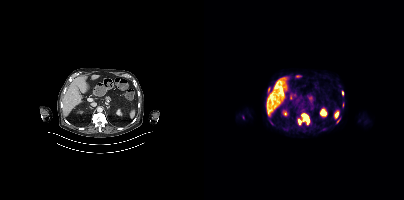
Coordinates are pixels of the whole 404×200 image, on the PET (right) panel. PSMA-avid tumor lesion bounding boxes:
| # | x0 | y0 | x1 | y1 |
|---|---|---|---|---|
| 1 | 302 | 114 | 309 | 123 |
| 2 | 298 | 119 | 301 | 124 |
| 3 | 268 | 87 | 270 | 92 |
| 4 | 342 | 92 | 344 | 96 |
| 5 | 342 | 102 | 344 | 107 |
Small PSMA-avid focus (2 to 4 PET voxels across) near (center x, center y): (338, 120).
Paired axial CT (left) and PSMA PET (right), 18F tracer. Acquired on Siemens Biograph mCT Flow 20.